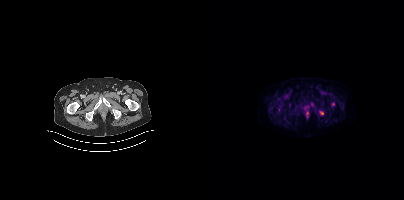
Left: CT. Right: PSMA PET, same axial level, [18F]PSMA-1007 tracer. Slice 51 of 411.
Coordinates are pixels of the whole 404×200 image, on the PET (right) panel. PSMA-avid tumor lesion bounding boxes:
| # | x0 | y0 | x1 | y1 |
|---|---|---|---|---|
| 1 | 331 | 102 | 334 | 106 |
Small PSMA-avid focus (2 to 4 PET voxels across) near (center x, center y): (322, 113).